Two-panel axial: CT | PSMA PET, 18F-PSMA tracer. Acquired on Siemens Biograph mCT Flow 20. Slice 101 of 387. PET matrix 200×200, 4.1 mm in-plane voxel size.
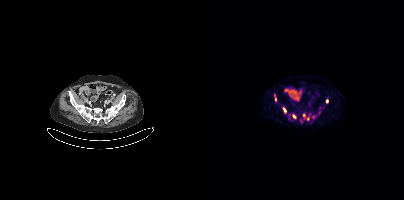
Coordinates are pixels of the whole 404×200 image, on the PET (right) panel. PSMA-avid tumor lesion bounding boxes:
| # | x0 | y0 | x1 | y1 |
|---|---|---|---|---|
| 1 | 301 | 117 | 309 | 122 |
| 2 | 283 | 107 | 286 | 112 |
| 3 | 274 | 95 | 276 | 100 |
Small PSMA-avid foci (2 to 4 PET voxels across) near (center x, center y): (294, 116); (327, 101); (289, 118); (303, 114).